- Paired axial CT (left) and PSMA PET (right), 18F tracer
- acquired on Siemens Biograph mCT Flow 20
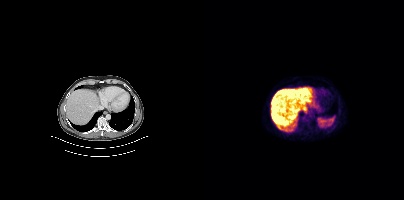
Findings: Negative for PSMA-avid disease on this slice.